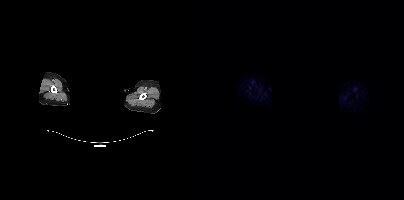
{"modality":"PSMA PET/CT","view":"axial","tracer":"18F","image_size":[404,200],"boxes_on":"pet_panel","coord_format":"x0,y0,x1,y1","deidentification":"head region blanked (face removed)","psma_avid_lesions":false}